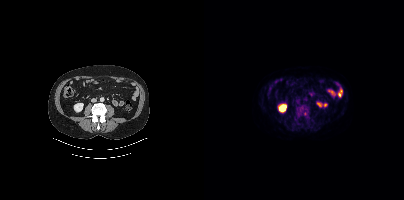
Coordinates are pixels of the whole 404×200 image, on the PET (right) panel. (showing 2 of 3 foci) PSMA-avid tumor lesion bounding boxes (x0,y0,x1,y1): [296,105,306,117] [306,115,309,119]. Left: CT. Right: PSMA PET, same axial level, 18F-PSMA tracer. PET matrix 200×200, 4.1 mm in-plane voxel size.